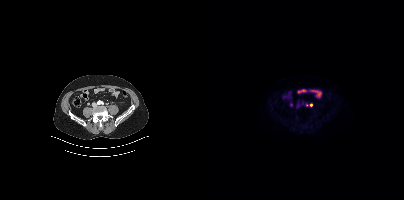
{"modality":"PSMA PET/CT","view":"axial","tracer":"18F","image_size":[404,200],"boxes_on":"pet_panel","coord_format":"x0,y0,x1,y1","partial":true,"lesion_bboxes":[],"small_foci_centers":[[311,105]]}